Technique: Paired axial CT (left) and PSMA PET (right), [68Ga]Ga-PSMA-11 tracer. PET matrix 168×168, 4.1 mm in-plane voxel size.
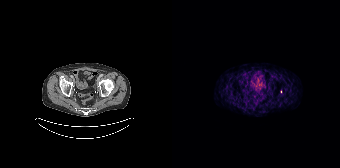
Findings: Only PSMA-avid lesion pieces thinner than 2 PET voxels on this slice (not listed).